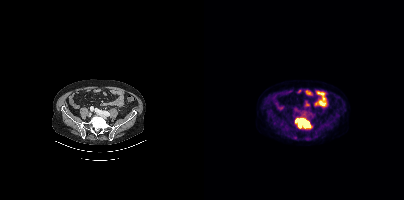
Coordinates are pixels of the whole 404×200 image, on the PET (right) panel. PSMA-avid tumor lesion bounding box (x0,y0,x1,y1): [295,118,311,128].
modality: PSMA PET/CT | tracer: 18F | view: axial | PET matrix: 200×200